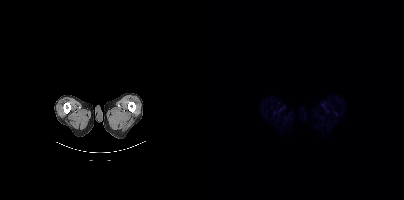
Two-panel axial: CT | PSMA PET, 18F-PSMA tracer. Slice 9 of 435. PET matrix 200×200, 4.1 mm in-plane voxel size. No PSMA-avid tumor lesions on this slice.